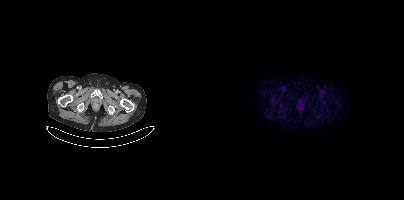
Two-panel axial: CT | PSMA PET, 18F-PSMA tracer. Slice position z = -937 mm. Negative for PSMA-avid disease on this slice.